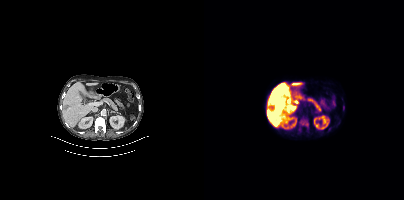
{"modality":"PSMA PET/CT","view":"axial","tracer":"18F","image_size":[404,200],"boxes_on":"pet_panel","coord_format":"x0,y0,x1,y1","partial":true,"lesion_bboxes":[[299,118,308,128],[343,104,344,109]],"small_foci_centers":[[299,129]]}